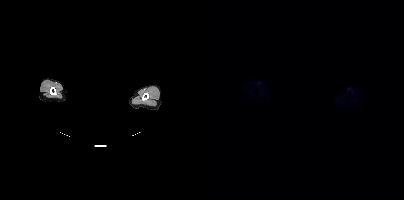
No tumor lesions annotated on this slice. Two-panel axial: CT | PSMA PET, [18F]PSMA-1007 tracer. Acquired on Siemens Biograph mCT Flow 20. PET matrix 200×200, 4.1 mm in-plane voxel size. The face region was removed for patient privacy by blanking a rectangle over the head.